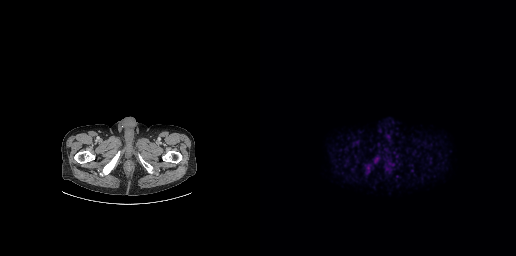
Coordinates are pixels of the whole 516×256 image, on the PET (right) panel. PSMA-avid tumor lesion bounding boxes (x0, y0)-(x1, y1): (373, 157)-(380, 163) / (365, 166)-(370, 171).